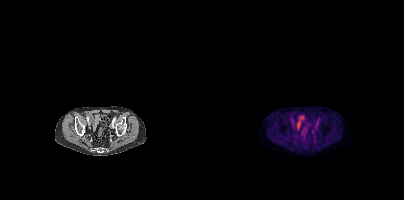
No PSMA-avid tumor lesions on this slice.
modality: PSMA PET/CT | tracer: [18F]PSMA-1007 | view: axial